- Two-panel axial: CT | PSMA PET, 18F tracer
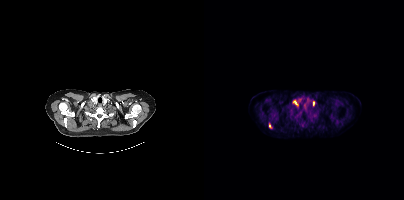
Findings: Coordinates are pixels of the whole 404×200 image, on the PET (right) panel. PSMA-avid tumor lesion bounding boxes (x0,y0,x1,y1): [293,101,297,104] [313,101,314,105]. Small PSMA-avid focus (2 to 4 PET voxels across) near (center x, center y): (269, 125).